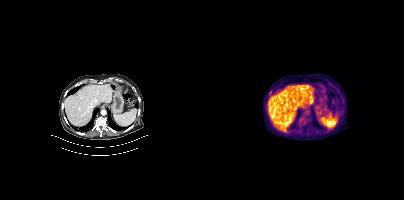
modality: PSMA PET/CT | tracer: [18F]PSMA-1007 | view: axial
This slice has no annotated PSMA-avid lesion.